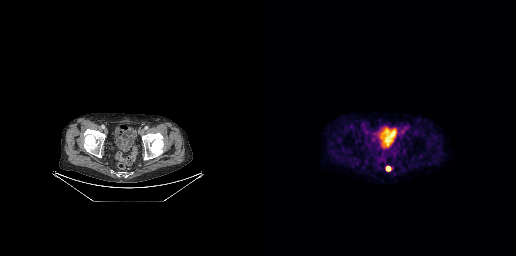
Technique: Left: CT. Right: PSMA PET, same axial level, 18F-PSMA tracer. slice position z = -651 mm.
Findings: Coordinates are pixels of the whole 516×256 image, on the PET (right) panel. PSMA-avid tumor lesion bounding box (x1, y1, x2, y2): x1=386 y1=166 x2=391 y2=170.